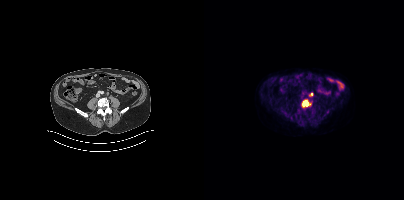
Two-panel axial: CT | PSMA PET, 18F-PSMA tracer. Acquired on Siemens Biograph mCT Flow 20. PET matrix 200×200, 4.1 mm in-plane voxel size. Coordinates are pixels of the whole 404×200 image, on the PET (right) panel. (showing 2 of 3 foci) PSMA-avid tumor lesion bounding box (x0, y0)-(x1, y1): (302, 100)-(310, 107). Small PSMA-avid focus (2 to 4 PET voxels across) near (center x, center y): (311, 93).